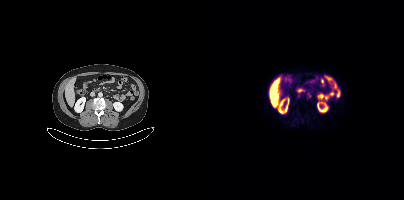
Coordinates are pixels of the whole 404×200 image, on the PET (right) panel. (showing 1 of 2 foci) PSMA-avid tumor lesion bounding box (x1, y1, x2, y2): x1=308 y1=93 x2=310 y2=97.